Left: CT. Right: PSMA PET, same axial level, 18F tracer. Slice 158 of 405. PET matrix 200×200, 4.1 mm in-plane voxel size.
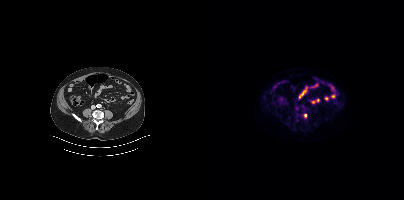
Coordinates are pixels of the whole 404×200 image, on the PET (right) panel. Small PSMA-avid focus (2 to 4 PET voxels across) near (center x, center y): (305, 115).